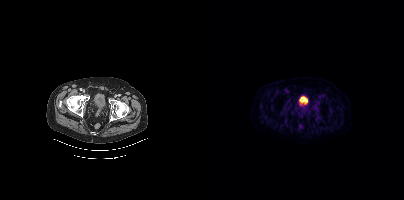
- Left: CT. Right: PSMA PET, same axial level, 18F-PSMA tracer
Findings: Negative for PSMA-avid disease on this slice.